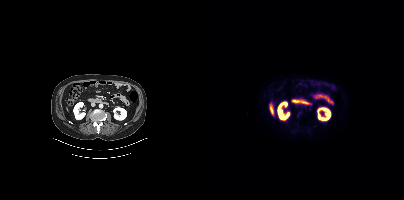
- Two-panel axial: CT | PSMA PET, 18F-PSMA tracer
- PET matrix 200×200, 4.1 mm in-plane voxel size
Findings: No PSMA-avid tumor lesions on this slice.